- Paired axial CT (left) and PSMA PET (right), 18F-PSMA tracer
- acquired on Siemens Biograph mCT Flow 20
- PET matrix 200×200, 4.1 mm in-plane voxel size
- facial anatomy redacted by setting a rectangular region of the head to black
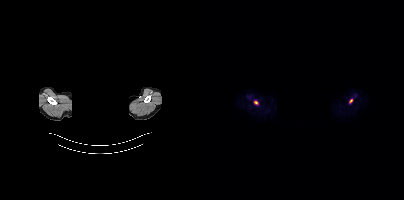
Findings: Coordinates are pixels of the whole 404×200 image, on the PET (right) panel. Small PSMA-avid foci (2 to 4 PET voxels across) near (center x, center y): (351, 100) | (255, 102).